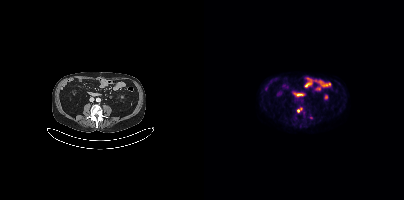
Coordinates are pixels of the whole 404×200 image, on the PET (right) panel. (showing 2 of 3 foci) Small PSMA-avid foci (2 to 4 PET voxels across) near (center x, center y): (310, 117) / (298, 111). Two-panel axial: CT | PSMA PET, 18F tracer. Slice 154 of 387. PET matrix 200×200, 4.1 mm in-plane voxel size.